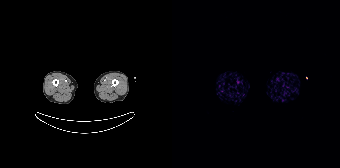
This slice has no annotated PSMA-avid lesion.